Technique: Paired axial CT (left) and PSMA PET (right), 18F-PSMA tracer. slice position z = -232 mm.
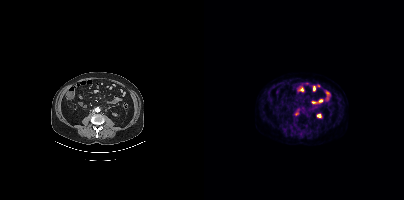
Findings: Coordinates are pixels of the whole 404×200 image, on the PET (right) panel. Small PSMA-avid focus (2 to 4 PET voxels across) near (center x, center y): (297, 113).